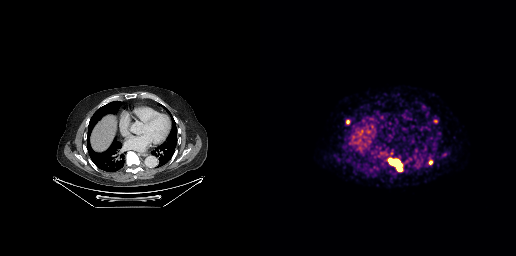
{"modality":"PSMA PET/CT","view":"axial","tracer":"[68Ga]Ga-PSMA-11","image_size":[516,256],"boxes_on":"pet_panel","coord_format":"x0,y0,x1,y1","lesion_bboxes":[[388,158,402,171],[346,120,349,124]],"small_foci_centers":[[435,121],[430,162]]}